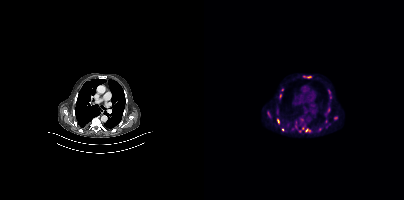
- Paired axial CT (left) and PSMA PET (right), [18F]PSMA-1007 tracer
- acquired on Siemens Biograph mCT Flow 20
Findings: Coordinates are pixels of the whole 404×200 image, on the PET (right) panel. (showing 9 of 16 foci) PSMA-avid tumor lesion bounding boxes (x0, y0)-(x1, y1): (298, 124)-(310, 132) | (267, 111)-(271, 117) | (277, 119)-(280, 124) | (295, 121)-(297, 128). Small PSMA-avid foci (2 to 4 PET voxels across) near (center x, center y): (301, 120) | (335, 118) | (308, 77) | (280, 96) | (326, 121).